- Left: CT. Right: PSMA PET, same axial level, 18F-PSMA tracer
- acquired on Siemens Biograph mCT Flow 20
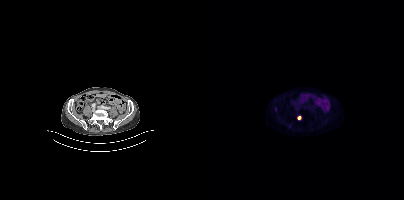
Findings: Coordinates are pixels of the whole 404×200 image, on the PET (right) panel. Small PSMA-avid focus (2 to 4 PET voxels across) near (center x, center y): (299, 117).